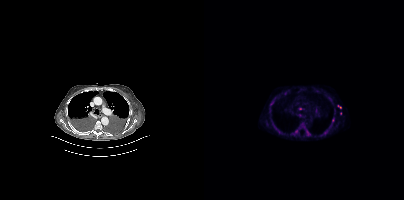
- Paired axial CT (left) and PSMA PET (right), 18F tracer
- PET matrix 200×200, 4.1 mm in-plane voxel size
Findings: Coordinates are pixels of the whole 404×200 image, on the PET (right) panel. (showing 10 of 12 foci) PSMA-avid tumor lesion bounding boxes (x0,y0,x1,y1): [294,129,298,134]; [323,130,327,134]; [299,108,304,109]. Small PSMA-avid foci (2 to 4 PET voxels across) near (center x, center y): (300, 115); (307, 131); (271, 103); (333, 120); (279, 131); (285, 93); (340, 107).